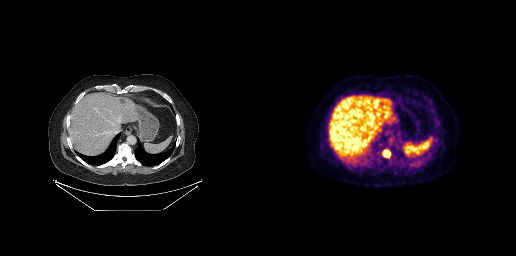
Coordinates are pixels of the whole 516×256 image, on the PET (right) panel. Small PSMA-avid focus (2 to 4 PET voxels across) near (center x, center y): (386, 152).